Technique: Paired axial CT (left) and PSMA PET (right), [18F]PSMA-1007 tracer. slice position z = 252 mm. PET matrix 200×200, 4.1 mm in-plane voxel size.
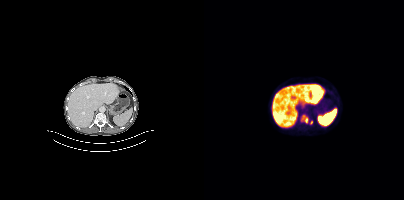
Findings: Coordinates are pixels of the whole 404×200 image, on the PET (right) panel. PSMA-avid tumor lesion bounding box (x1, y1, x2, y2): x1=301 y1=114 x2=308 y2=123. Small PSMA-avid focus (2 to 4 PET voxels across) near (center x, center y): (311, 122).